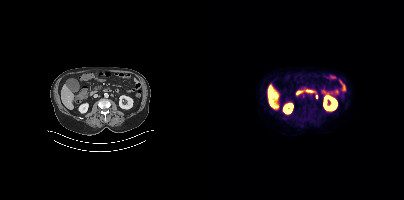
Coordinates are pixels of the whole 404×200 image, on the PET (right) panel. Small PSMA-avid foci (2 to 4 PET voxels across) near (center x, center y): (303, 95) | (316, 96).